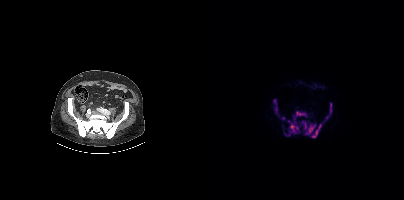
Two-panel axial: CT | PSMA PET, [18F]PSMA-1007 tracer. PET matrix 200×200, 4.1 mm in-plane voxel size. Coordinates are pixels of the whole 404×200 image, on the PET (right) panel. (showing 6 of 7 foci) PSMA-avid tumor lesion bounding boxes (x0,y0,x1,y1): [284,111,306,136]; [302,121,322,138]; [325,102,332,120]; [273,99,276,104]. Small PSMA-avid foci (2 to 4 PET voxels across) near (center x, center y): (276, 108); (283, 118).